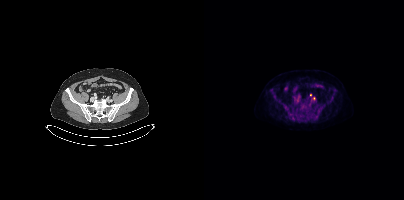
Coordinates are pixels of the whole 404×200 image, on the PET (right) panel. Small PSMA-avid foci (2 to 4 PET voxels across) near (center x, center y): (310, 94); (313, 98).